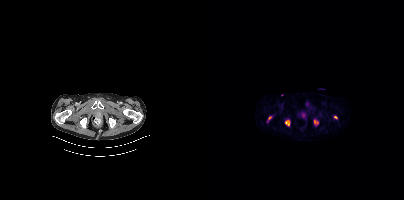
- Paired axial CT (left) and PSMA PET (right), [18F]PSMA-1007 tracer
Findings: Coordinates are pixels of the whole 404×200 image, on the PET (right) panel. PSMA-avid tumor lesion bounding boxes (x0,y0,x1,y1): [285,120,289,125]; [314,120,318,124]. Small PSMA-avid foci (2 to 4 PET voxels across) near (center x, center y): (335, 117); (269, 117).